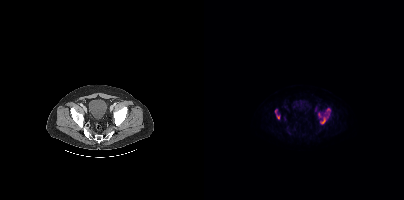
Coordinates are pixels of the whole 404×200 image, on the PET (right) panel. PSMA-avid tumor lesion bounding boxes (x0, y0)-(x1, y1): (320, 108)-(330, 124) | (275, 109)-(279, 119) | (318, 112)-(321, 117).